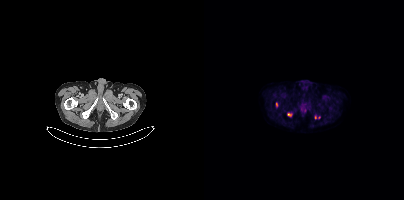
Coordinates are pixels of the whole 404×200 image, on the PET (right) panel. (showing 2 of 4 foci) PSMA-avid tumor lesion bounding boxes (x0, y0)-(x1, y1): (287, 113)-(292, 116); (276, 102)-(277, 106).